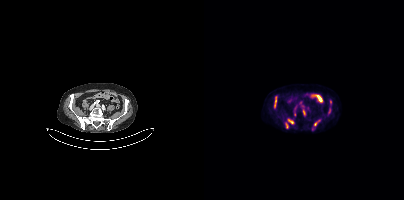
Coordinates are pixels of the whole 404×200 image, on the PET (right) panel. PSMA-avid tumor lesion bounding boxes:
| # | x0 | y0 | x1 | y1 |
|---|---|---|---|---|
| 1 | 274 | 96 | 276 | 107 |
| 2 | 288 | 119 | 293 | 123 |
| 3 | 286 | 123 | 288 | 128 |
Small PSMA-avid foci (2 to 4 PET voxels across) near (center x, center y): (315, 124); (329, 110).
Left: CT. Right: PSMA PET, same axial level, 18F tracer. Acquired on Siemens Biograph mCT Flow 20. Slice position z = -816 mm.